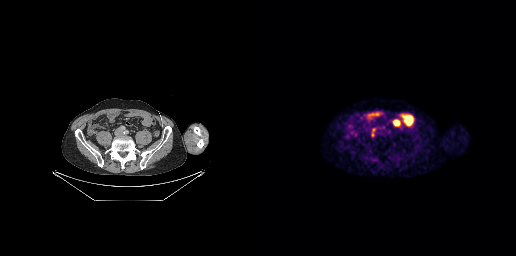
- Paired axial CT (left) and PSMA PET (right), 68Ga tracer
- acquired on GE Discovery 690
- slice position z = -667 mm
- PET matrix 256×256, 2.7 mm in-plane voxel size
Findings: Coordinates are pixels of the whole 516×256 image, on the PET (right) panel. PSMA-avid tumor lesion bounding box (x0, y0)-(x1, y1): (372, 128)-(375, 136).